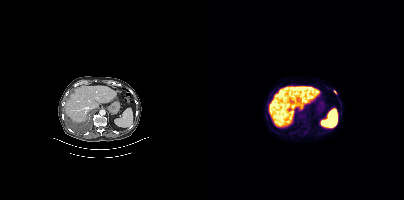
Coordinates are pixels of the whole 404×200 image, on the PET (right) panel. PSMA-avid tumor lesion bounding box (x0, y0)-(x1, y1): (334, 90)-(336, 94). Two-panel axial: CT | PSMA PET, 18F tracer. Acquired on Siemens Biograph mCT Flow 20. Slice position z = -1248 mm.